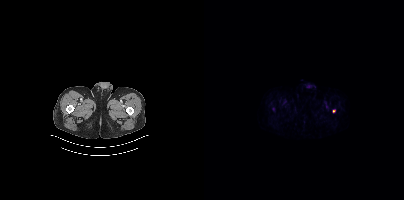
{"modality":"PSMA PET/CT","view":"axial","tracer":"18F-PSMA","image_size":[404,200],"boxes_on":"pet_panel","coord_format":"x0,y0,x1,y1","lesion_bboxes":[],"small_foci_centers":[[334,111]]}